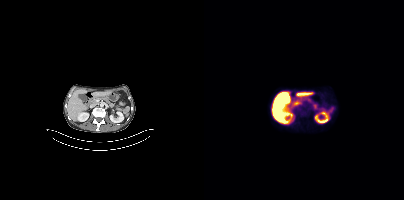
{"modality":"PSMA PET/CT","view":"axial","tracer":"18F","image_size":[404,200],"boxes_on":"pet_panel","coord_format":"x0,y0,x1,y1","psma_avid_lesions":false}